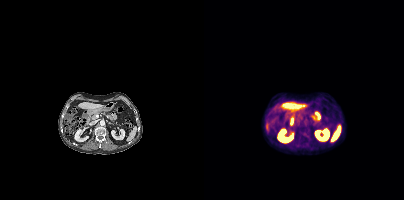
{"modality":"PSMA PET/CT","view":"axial","tracer":"18F","image_size":[404,200],"boxes_on":"pet_panel","coord_format":"x0,y0,x1,y1","psma_avid_lesions":false}